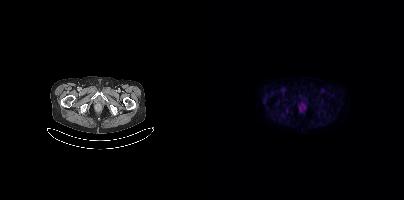
Findings: No PSMA-avid tumor lesions on this slice.
- Two-panel axial: CT | PSMA PET, 18F-PSMA tracer
- acquired on Siemens Biograph mCT Flow 20
- slice position z = -1474 mm
- PET matrix 200×200, 4.1 mm in-plane voxel size